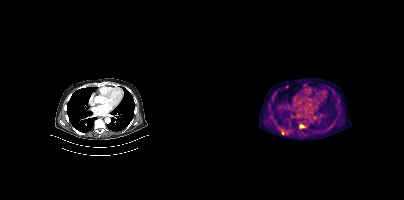
{"modality":"PSMA PET/CT","view":"axial","tracer":"[18F]PSMA-1007","image_size":[404,200],"boxes_on":"pet_panel","coord_format":"x0,y0,x1,y1","lesion_bboxes":[],"small_foci_centers":[[282,132],[301,126]]}